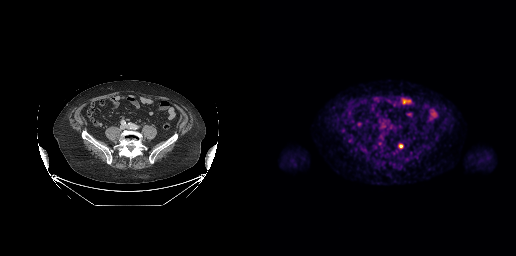
Coordinates are pixels of the whole 516×256 image, on the PET (right) panel. PSMA-avid tumor lesion bounding box (x1, y1, x2, y2): x1=398 y1=144 x2=403 y2=148.